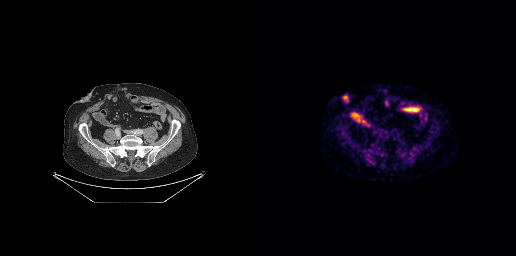
Two-panel axial: CT | PSMA PET, 18F-PSMA tracer. Slice position z = -704 mm. PET matrix 256×256, 2.7 mm in-plane voxel size. This slice has no annotated PSMA-avid lesion.